- Paired axial CT (left) and PSMA PET (right), [18F]PSMA-1007 tracer
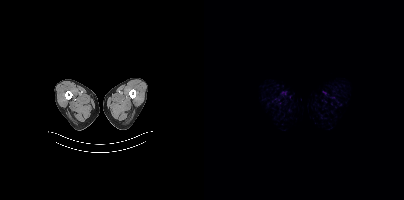
Findings: No PSMA-avid tumor lesions on this slice.